Technique: Left: CT. Right: PSMA PET, same axial level, [18F]PSMA-1007 tracer.
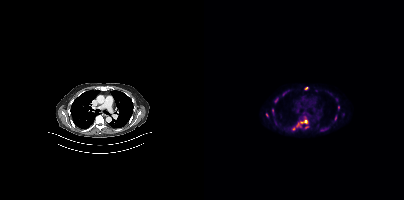
Findings: Coordinates are pixels of the whole 404×200 image, on the PET (right) panel. (showing 11 of 12 foci) PSMA-avid tumor lesion bounding boxes (x0,y0,x1,y1): [296,119,307,127]; [275,98,277,102]. Small PSMA-avid foci (2 to 4 PET voxels across) near (center x, center y): (293, 128); (306, 88); (338, 107); (267, 115); (335, 117); (306, 127); (316, 90); (283, 94); (272, 110).